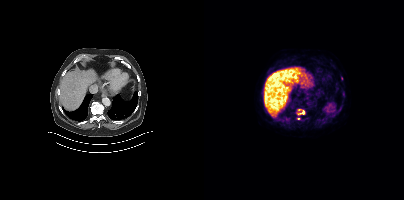
{"modality":"PSMA PET/CT","view":"axial","tracer":"[18F]PSMA-1007","image_size":[404,200],"boxes_on":"pet_panel","coord_format":"x0,y0,x1,y1","partial":true,"lesion_bboxes":[],"small_foci_centers":[[303,112],[298,117],[342,79]]}